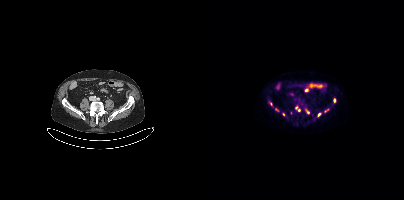
Left: CT. Right: PSMA PET, same axial level, 18F tracer. Acquired on Siemens Biograph mCT Flow 20. Slice position z = -1322 mm. PET matrix 200×200, 4.1 mm in-plane voxel size.
Coordinates are pixels of the whole 404×200 image, on the PET (right) panel. PSMA-avid tumor lesion bounding boxes (partial; 1 more focus not listed):
| # | x0 | y0 | x1 | y1 |
|---|---|---|---|---|
| 1 | 295 | 106 | 300 | 111 |
| 2 | 305 | 109 | 309 | 113 |
| 3 | 324 | 109 | 328 | 112 |
Small PSMA-avid foci (2 to 4 PET voxels across) near (center x, center y): (276, 109); (319, 114); (334, 100); (271, 104); (283, 114).